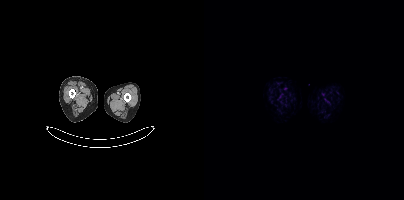
{"modality":"PSMA PET/CT","view":"axial","tracer":"18F","image_size":[404,200],"boxes_on":"pet_panel","coord_format":"x0,y0,x1,y1","psma_avid_lesions":false}